- Paired axial CT (left) and PSMA PET (right), [18F]PSMA-1007 tracer
- acquired on Siemens Biograph mCT Flow 20
- slice 72 of 389
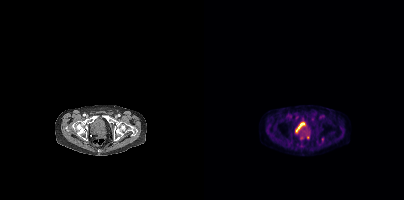
Findings: Coordinates are pixels of the whole 404×200 image, on the PET (right) panel. (showing 5 of 6 foci) PSMA-avid tumor lesion bounding boxes (x1, y1, x2, y2): x1=305 y1=133 x2=309 y2=139; x1=321 y1=137 x2=324 y2=141. Small PSMA-avid foci (2 to 4 PET voxels across) near (center x, center y): (302, 117); (302, 137); (312, 119).